Left: CT. Right: PSMA PET, same axial level, [18F]PSMA-1007 tracer. PET matrix 200×200, 4.1 mm in-plane voxel size.
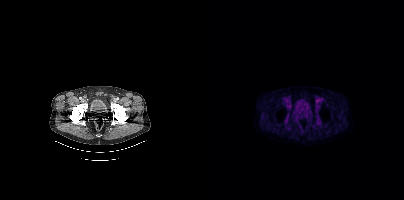
This slice has no annotated PSMA-avid lesion.